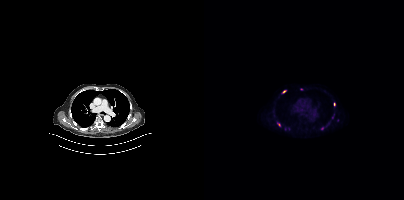
{"modality":"PSMA PET/CT","view":"axial","tracer":"18F-PSMA","image_size":[404,200],"boxes_on":"pet_panel","coord_format":"x0,y0,x1,y1","partial":true,"lesion_bboxes":[],"small_foci_centers":[[279,124],[284,91],[334,104]]}